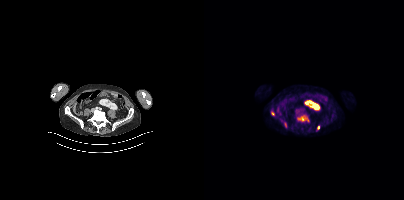
Technique: Two-panel axial: CT | PSMA PET, [18F]PSMA-1007 tracer. acquired on Siemens Biograph mCT Flow 20. slice position z = -809 mm.
Findings: Coordinates are pixels of the whole 404×200 image, on the PET (right) panel. PSMA-avid tumor lesion bounding boxes (x0,y0,x1,y1): [298,115,308,121], [284,122,286,127]. Small PSMA-avid foci (2 to 4 PET voxels across) near (center x, center y): (272, 113), (318, 127).